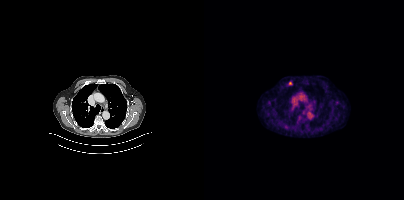
Technique: Left: CT. Right: PSMA PET, same axial level, 18F-PSMA tracer. slice position z = -338 mm.
Findings: Coordinates are pixels of the whole 404×200 image, on the PET (right) panel. PSMA-avid tumor lesion bounding box (x0,y0,x1,y1): [288,81,292,85].